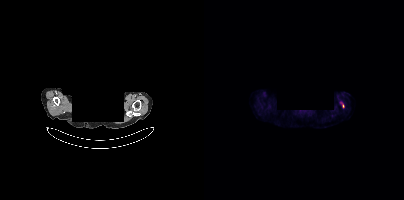
Findings: Coordinates are pixels of the whole 404×200 image, on the PET (right) panel. Small PSMA-avid focus (2 to 4 PET voxels across) near (center x, center y): (343, 105).
- Left: CT. Right: PSMA PET, same axial level, [18F]PSMA-1007 tracer
- acquired on Siemens Biograph mCT Flow 20
- slice position z = 322 mm
- PET matrix 200×200, 4.1 mm in-plane voxel size
- head region blanked for anonymization (face removed)